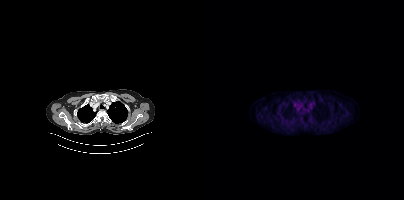
{"image_size":[404,200],"boxes_on":"pet_panel","coord_format":"x0,y0,x1,y1","psma_avid_lesions":false,"modality":"PSMA PET/CT","view":"axial","tracer":"18F-PSMA"}